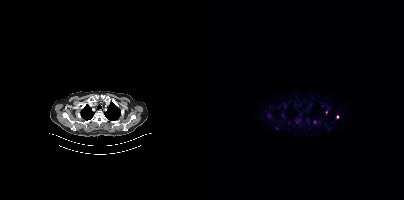
Findings: Coordinates are pixels of the whole 404×200 image, on the PET (right) panel. Small PSMA-avid foci (2 to 4 PET voxels across) near (center x, center y): (297, 122); (337, 116); (314, 121); (326, 112).
- Left: CT. Right: PSMA PET, same axial level, 18F-PSMA tracer
- acquired on Siemens Biograph mCT Flow 20
- slice 312 of 403